Technique: Two-panel axial: CT | PSMA PET, [18F]PSMA-1007 tracer. PET matrix 200×200, 4.1 mm in-plane voxel size.
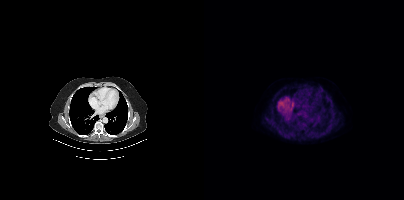
Findings: No PSMA-avid tumor lesions on this slice.